- Two-panel axial: CT | PSMA PET, 18F-PSMA tracer
- acquired on Siemens Biograph mCT Flow 20
- PET matrix 200×200, 4.1 mm in-plane voxel size
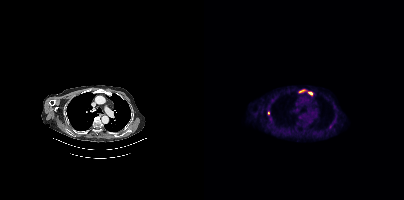
Findings: Coordinates are pixels of the whole 404×200 image, on the PET (right) panel. PSMA-avid tumor lesion bounding boxes (x0,y0,x1,y1): [308,91,312,95]; [299,89,305,92]. Small PSMA-avid focus (2 to 4 PET voxels across) near (center x, center y): (268, 112).